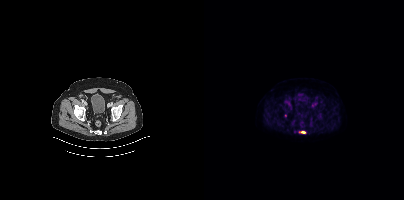
modality: PSMA PET/CT | tracer: 18F | view: axial
Coordinates are pixels of the whole 404×200 image, on the PET (right) panel. PSMA-avid tumor lesion bounding box (x0,y0,x1,y1): [299,131,306,133].